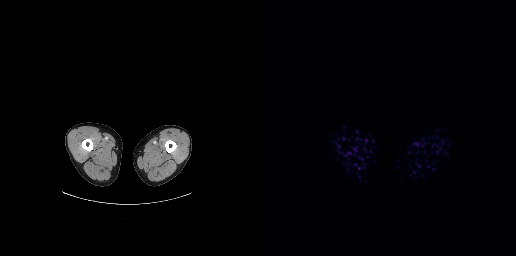
Negative for PSMA-avid disease on this slice.